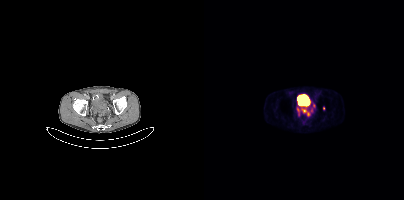
Coordinates are pixels of the whole 404×200 image, on the PET (right) panel. (showing 4 of 5 foci) PSMA-avid tumor lesion bounding boxes (x1, y1, x2, y2): x1=301 y1=107 x2=309 y2=115; x1=297 y1=107 x2=299 y2=115. Small PSMA-avid foci (2 to 4 PET voxels across) near (center x, center y): (314, 105); (323, 108).